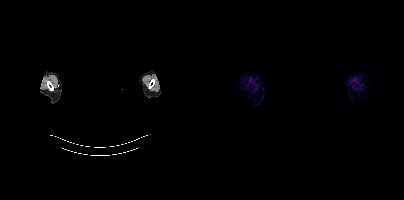
Findings: This slice has no annotated PSMA-avid lesion.
Technique: Two-panel axial: CT | PSMA PET, 18F-PSMA tracer. acquired on Siemens Biograph mCT Flow 20.
Note: Face de-identified by blanking a block of the head.